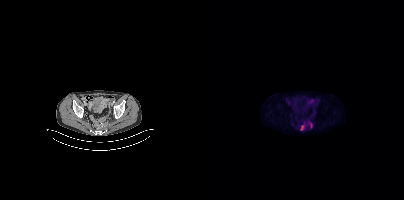
Left: CT. Right: PSMA PET, same axial level, 18F tracer. Acquired on Siemens Biograph mCT Flow 20. PET matrix 200×200, 4.1 mm in-plane voxel size. Coordinates are pixels of the whole 404×200 image, on the PET (right) panel. PSMA-avid tumor lesion bounding boxes (x0,y0,x1,y1): [300,125,304,130] [309,122,312,127].